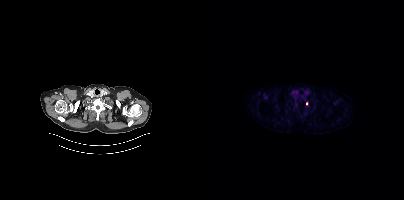
Findings: Coordinates are pixels of the whole 404×200 image, on the PET (right) panel. Small PSMA-avid focus (2 to 4 PET voxels across) near (center x, center y): (306, 103).
- Two-panel axial: CT | PSMA PET, [18F]PSMA-1007 tracer
- slice 389 of 466
- PET matrix 200×200, 4.1 mm in-plane voxel size